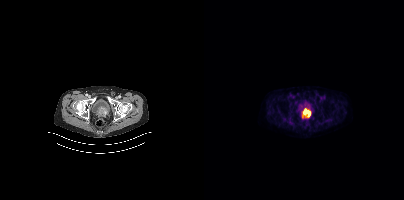
Coordinates are pixels of the whole 404×200 image, on the PET (right) panel. PSMA-avid tumor lesion bounding box (x0,y0,x1,y1): [302,108,309,118].
modality: PSMA PET/CT | tracer: 18F-PSMA | view: axial